modality: PSMA PET/CT | tracer: [18F]PSMA-1007 | view: axial
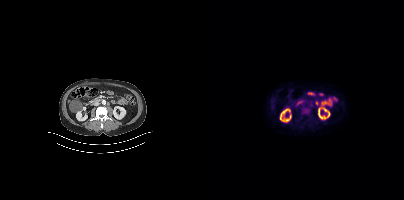
This slice has no annotated PSMA-avid lesion.